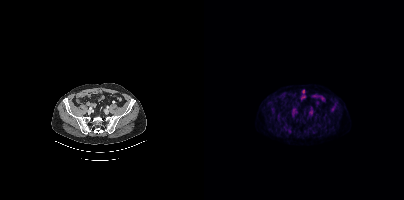
No tumor lesions annotated on this slice.
modality: PSMA PET/CT | tracer: [18F]PSMA-1007 | view: axial